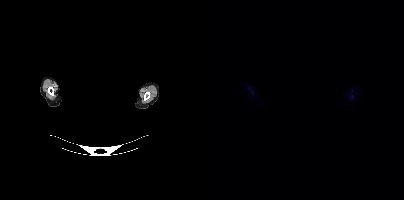
{"modality":"PSMA PET/CT","view":"axial","tracer":"18F-PSMA","image_size":[404,200],"boxes_on":"pet_panel","coord_format":"x0,y0,x1,y1","redaction":"facial region redacted","psma_avid_lesions":false}